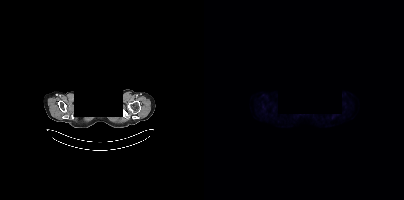
Technique: Two-panel axial: CT | PSMA PET, [18F]PSMA-1007 tracer. PET matrix 200×200, 4.1 mm in-plane voxel size.
Note: Face de-identified by blanking a block of the head.
Findings: This slice has no annotated PSMA-avid lesion.